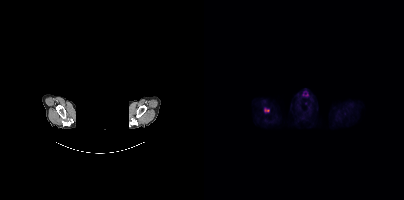
Technique: Two-panel axial: CT | PSMA PET, 18F-PSMA tracer. slice position z = 191 mm. PET matrix 200×200, 4.1 mm in-plane voxel size.
Note: Head region blanked for anonymization (face removed).
Findings: Coordinates are pixels of the whole 404×200 image, on the PET (right) panel. PSMA-avid tumor lesion bounding box (x1, y1, x2, y2): x1=264 y1=108 x2=269 y2=111.